modality: PSMA PET/CT | tracer: 18F-PSMA | view: axial | PET matrix: 200×200
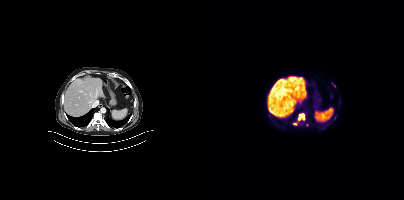
Coordinates are pixels of the whole 404×200 image, on the PET (right) panel. (showing 2 of 3 foci) PSMA-avid tumor lesion bounding boxes (x0, y0)-(x1, y1): (297, 113)-(305, 120) / (293, 123)-(297, 125).